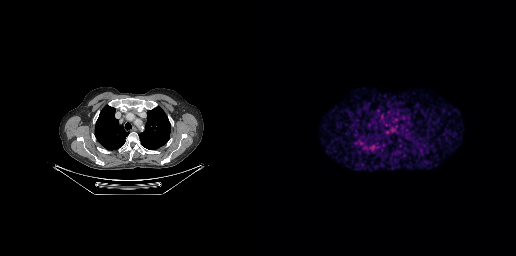
Left: CT. Right: PSMA PET, same axial level, 68Ga tracer. Acquired on GE Discovery 690. Slice position z = -362 mm. No tumor lesions annotated on this slice.